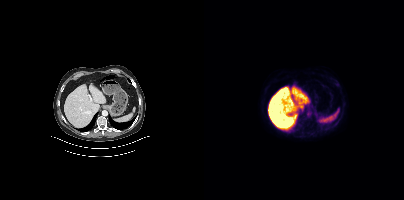
Negative for PSMA-avid disease on this slice. Two-panel axial: CT | PSMA PET, [18F]PSMA-1007 tracer. Acquired on Siemens Biograph mCT Flow 20. Slice 255 of 442.